Two-panel axial: CT | PSMA PET, 18F tracer. Slice position z = -722 mm.
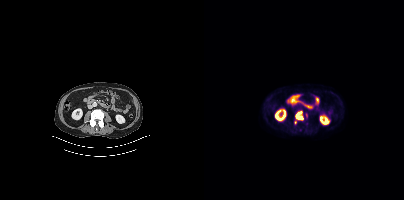
Coordinates are pixels of the whole 404×200 image, on the PET (right) panel. (showing 1 of 2 foci) PSMA-avid tumor lesion bounding box (x1, y1, x2, y2): x1=296 y1=111 x2=302 y2=119.